Technique: Paired axial CT (left) and PSMA PET (right), [18F]PSMA-1007 tracer. acquired on Siemens Biograph mCT Flow 20.
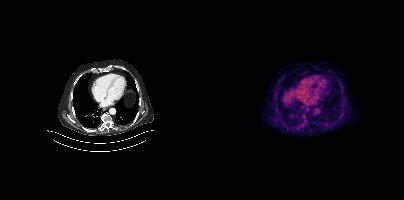
Findings: No PSMA-avid tumor lesions on this slice.